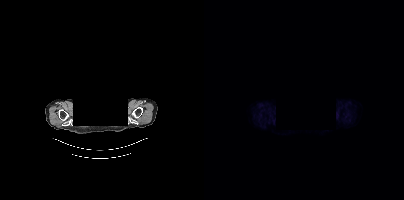
This slice has no annotated PSMA-avid lesion. A rectangle over the head was blacked out to remove identifiable facial features. Left: CT. Right: PSMA PET, same axial level, 18F tracer. Acquired on Siemens Biograph mCT Flow 20. Slice 394 of 452. PET matrix 200×200, 4.1 mm in-plane voxel size.